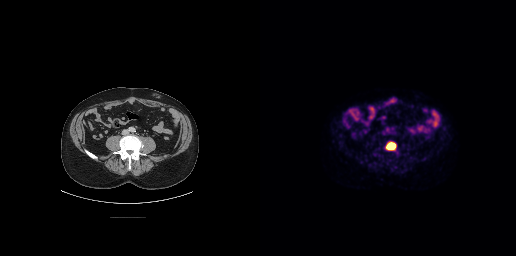
modality: PSMA PET/CT | tracer: 18F-PSMA | view: axial
Coordinates are pixels of the whole 516×256 image, on the PET (right) panel. PSMA-avid tumor lesion bounding box (x1, y1, x2, y2): x1=385 y1=141 x2=396 y2=150.